Left: CT. Right: PSMA PET, same axial level, 18F tracer. PET matrix 200×200, 4.1 mm in-plane voxel size.
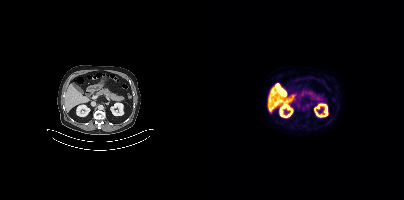
No PSMA-avid tumor lesions on this slice.